Technique: Left: CT. Right: PSMA PET, same axial level, 18F-PSMA tracer. PET matrix 200×200, 4.1 mm in-plane voxel size.
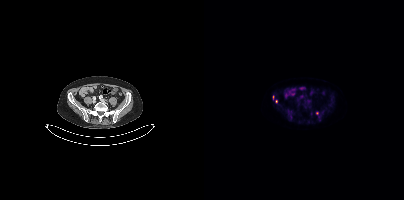
Findings: Coordinates are pixels of the whole 404×200 image, on the PET (right) panel. PSMA-avid tumor lesion bounding box (x0,y0,x1,y1): [273,95,274,99]. Small PSMA-avid foci (2 to 4 PET voxels across) near (center x, center y): (317, 113), (276, 101).